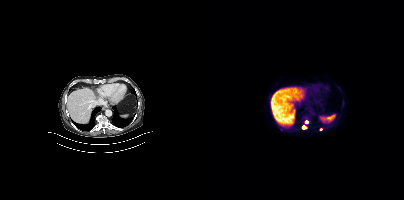
Findings: Coordinates are pixels of the whole 404×200 image, on the PET (right) panel. Small PSMA-avid foci (2 to 4 PET voxels across) near (center x, center y): (304, 127); (307, 122); (320, 129).
- Left: CT. Right: PSMA PET, same axial level, [18F]PSMA-1007 tracer
- PET matrix 200×200, 4.1 mm in-plane voxel size